Technique: Two-panel axial: CT | PSMA PET, 18F-PSMA tracer. PET matrix 200×200, 4.1 mm in-plane voxel size.
Note: A rectangular block over the head has been blanked out for de-identification.
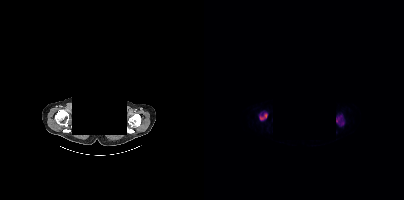
Findings: Coordinates are pixels of the whole 404×200 image, on the PET (right) panel. PSMA-avid tumor lesion bounding boxes (x0, y0)-(x1, y1): (336, 115)-(344, 125) | (259, 113)-(267, 120).